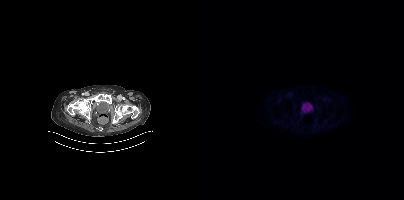
Coordinates are pixels of the whole 404×200 image, on the PET (right) panel. Small PSMA-avid focus (2 to 4 PET voxels across) near (center x, center y): (311, 108).